A rectangular block over the head has been blanked out for de-identification.
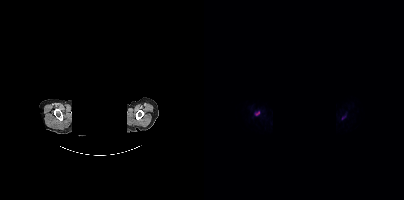
Coordinates are pixels of the whole 404×200 image, on the PET (right) panel. PSMA-avid tumor lesion bounding box (x1, y1, x2, y2): x1=255 y1=111 x2=259 y2=115. Small PSMA-avid focus (2 to 4 PET voxels across) near (center x, center y): (343, 118).